- Paired axial CT (left) and PSMA PET (right), 68Ga tracer
- slice 151 of 263
- PET matrix 256×256, 2.7 mm in-plane voxel size
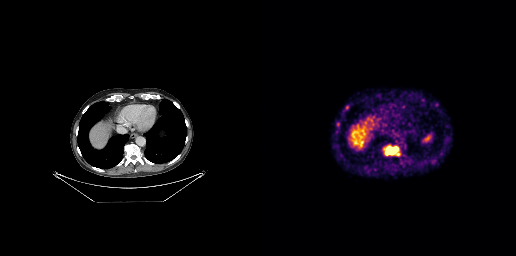
Findings: Coordinates are pixels of the whole 516×256 image, on the PET (right) panel. PSMA-avid tumor lesion bounding box (x1, y1, x2, y2): x1=387 y1=147 x2=398 y2=154. Small PSMA-avid foci (2 to 4 PET voxels across) near (center x, center y): (346, 107); (338, 124); (398, 154); (436, 104).